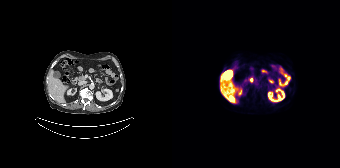
- Two-panel axial: CT | PSMA PET, [18F]PSMA-1007 tracer
Findings: Coordinates are pixels of the whole 340×168 image, on the PET (right) panel. PSMA-avid tumor lesion bounding box (x0, y0)-(x1, y1): (229, 95)-(234, 100).